Technique: Paired axial CT (left) and PSMA PET (right), 68Ga tracer. acquired on GE Discovery 690. PET matrix 256×256, 2.7 mm in-plane voxel size.
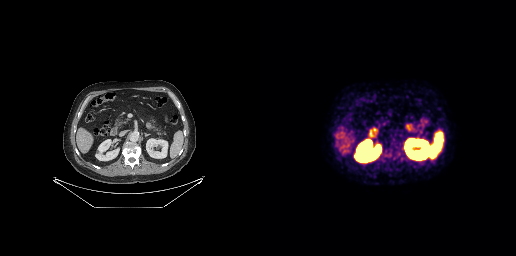
Findings: Negative for PSMA-avid disease on this slice.